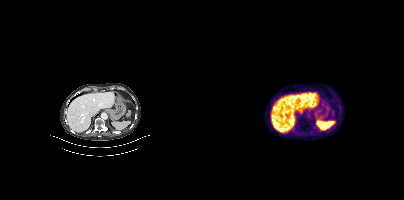
Technique: Left: CT. Right: PSMA PET, same axial level, 68Ga-PSMA tracer. acquired on Siemens Biograph mCT Flow 20. PET matrix 200×200, 4.1 mm in-plane voxel size.
Findings: Negative for PSMA-avid disease on this slice.